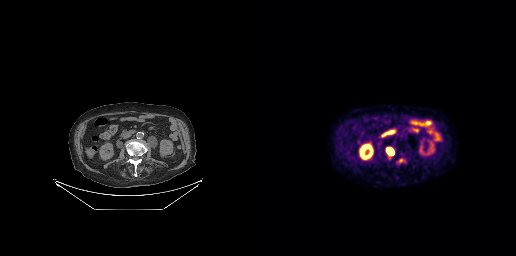
Technique: Paired axial CT (left) and PSMA PET (right), 18F-PSMA tracer.
Findings: Coordinates are pixels of the whole 516×256 image, on the PET (right) panel. PSMA-avid tumor lesion bounding box (x1, y1, x2, y2): x1=386 y1=147 x2=394 y2=156. Small PSMA-avid focus (2 to 4 PET voxels across) near (center x, center y): (401, 160).